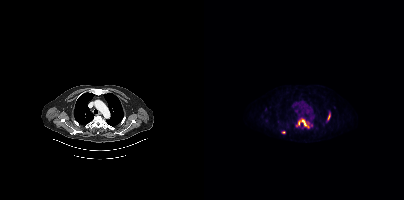
Left: CT. Right: PSMA PET, same axial level, 18F-PSMA tracer. Slice position z = -908 mm. Coordinates are pixels of the whole 404×200 image, on the PET (right) panel. (showing 3 of 4 foci) PSMA-avid tumor lesion bounding boxes (x0,y0,x1,y1): [296,119,312,128] [327,115,330,120]. Small PSMA-avid focus (2 to 4 PET voxels across) near (center x, center y): (283, 132).